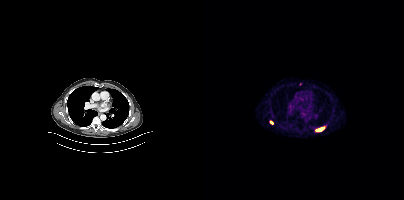
{"modality":"PSMA PET/CT","view":"axial","tracer":"[68Ga]Ga-PSMA-11","image_size":[404,200],"boxes_on":"pet_panel","coord_format":"x0,y0,x1,y1","lesion_bboxes":[[316,128,323,131]],"small_foci_centers":[[271,122]]}